Technique: Paired axial CT (left) and PSMA PET (right), 18F tracer. slice position z = -540 mm.
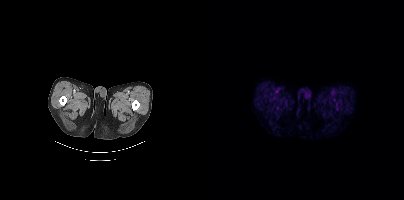
Findings: This slice has no annotated PSMA-avid lesion.